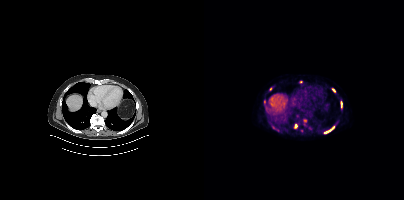
Coordinates are pixels of the whole 404×200 image, on the PET (right) panel. (showing 6 of 7 foci) PSMA-avid tumor lesion bounding boxes (x0, y0)-(x1, y1): (327, 127)-(334, 132) | (294, 124)-(297, 128) | (341, 101)-(342, 107). Small PSMA-avid foci (2 to 4 PET voxels across) near (center x, center y): (333, 90) | (305, 120) | (270, 88).